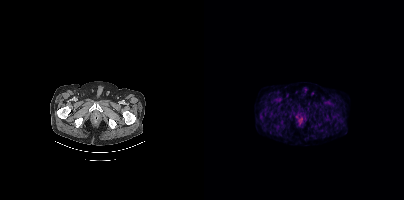
{"image_size":[404,200],"boxes_on":"pet_panel","coord_format":"x0,y0,x1,y1","psma_avid_lesions":false,"modality":"PSMA PET/CT","view":"axial","tracer":"18F"}